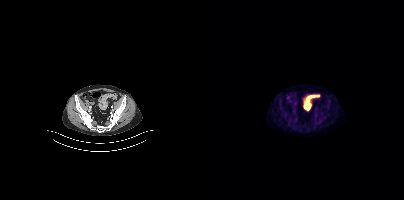
{"modality":"PSMA PET/CT","view":"axial","tracer":"18F-PSMA","image_size":[404,200],"boxes_on":"pet_panel","coord_format":"x0,y0,x1,y1","psma_avid_lesions":false}